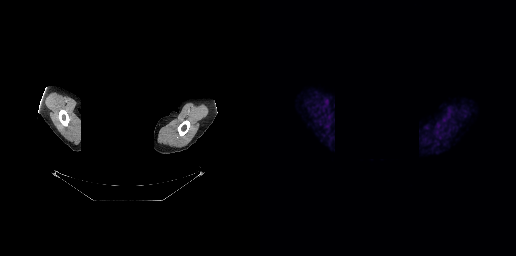
No tumor lesions annotated on this slice.
modality: PSMA PET/CT | tracer: 68Ga-PSMA | view: axial | de-identification: facial region redacted